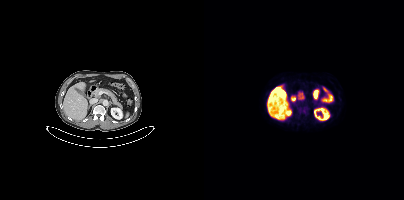
{"image_size":[404,200],"boxes_on":"pet_panel","coord_format":"x0,y0,x1,y1","psma_avid_lesions":false,"modality":"PSMA PET/CT","view":"axial","tracer":"18F-PSMA"}